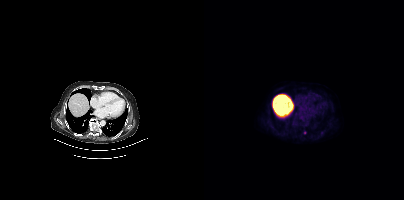
Coordinates are pixels of the whole 404×200 image, on the PET (right) panel. Small PSMA-avid focus (2 to 4 PET voxels across) near (center x, center y): (304, 132).
modality: PSMA PET/CT | tracer: [18F]PSMA-1007 | view: axial | PET matrix: 200×200